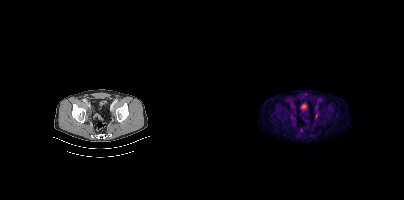
{"modality":"PSMA PET/CT","view":"axial","tracer":"18F-PSMA","image_size":[404,200],"boxes_on":"pet_panel","coord_format":"x0,y0,x1,y1","lesion_bboxes":[[315,114,317,118]],"small_foci_centers":[[290,117]]}